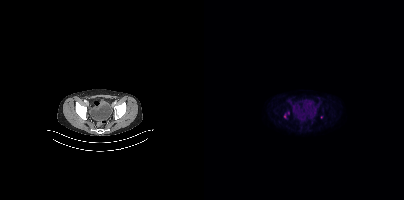
Left: CT. Right: PSMA PET, same axial level, 18F-PSMA tracer. Slice position z = -820 mm. Only PSMA-avid lesion pieces thinner than 2 PET voxels on this slice (not listed).